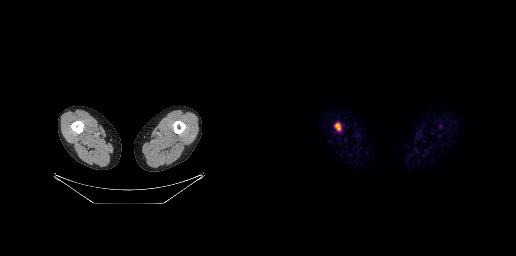
{"modality":"PSMA PET/CT","view":"axial","tracer":"[18F]PSMA-1007","image_size":[516,256],"boxes_on":"pet_panel","coord_format":"x0,y0,x1,y1","lesion_bboxes":[[334,122,341,131]]}